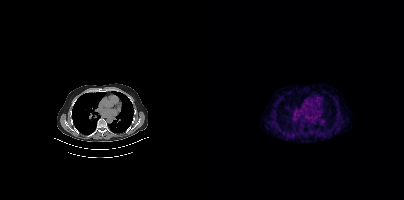
No tumor lesions annotated on this slice.